Technique: Two-panel axial: CT | PSMA PET, [18F]PSMA-1007 tracer. slice position z = -699 mm.
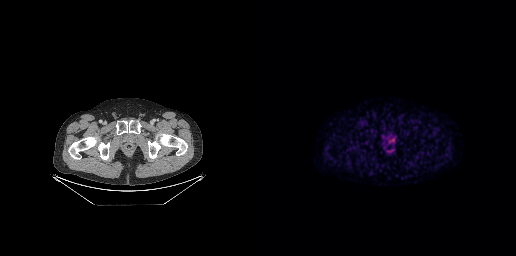
Findings: Coordinates are pixels of the whole 516×256 image, on the PET (right) panel. Small PSMA-avid focus (2 to 4 PET voxels across) near (center x, center y): (393, 139).